Two-panel axial: CT | PSMA PET, [18F]PSMA-1007 tracer.
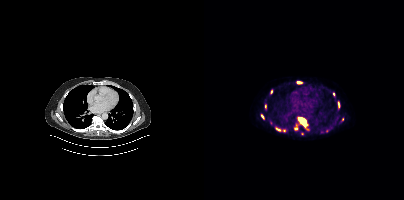
Coordinates are pixels of the whole 404×200 image, on the PET (right) panel. (showing 10 of 11 foci) PSMA-avid tumor lesion bounding boxes (x0,y0,x1,y1): [297,117,308,130]; [294,124,297,130]; [297,81,301,83]; [338,102,339,107]. Small PSMA-avid foci (2 to 4 PET voxels across) near (center x, center y): (262, 116); (271, 91); (333, 94); (265, 106); (277, 128); (302, 133).